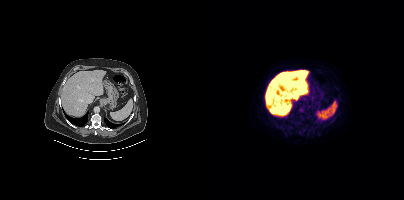
No tumor lesions annotated on this slice.